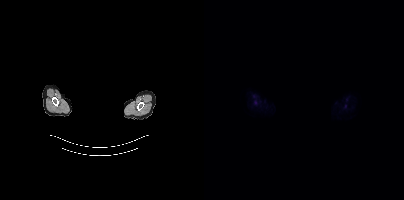
{"modality":"PSMA PET/CT","view":"axial","tracer":"18F","image_size":[404,200],"boxes_on":"pet_panel","coord_format":"x0,y0,x1,y1","psma_avid_lesions":false,"redaction":"head region blacked out before release"}